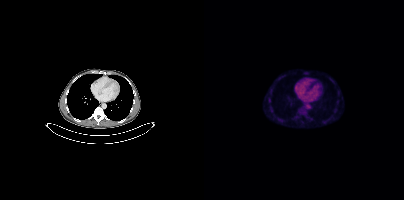
Technique: Paired axial CT (left) and PSMA PET (right), 18F tracer. acquired on Siemens Biograph mCT Flow 20.
Findings: Negative for PSMA-avid disease on this slice.